Technique: Two-panel axial: CT | PSMA PET, 68Ga tracer. slice 6 of 195. PET matrix 168×168, 4.1 mm in-plane voxel size.
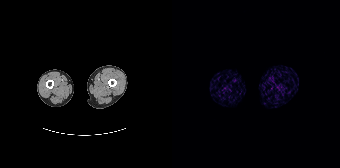
Findings: No tumor lesions annotated on this slice.